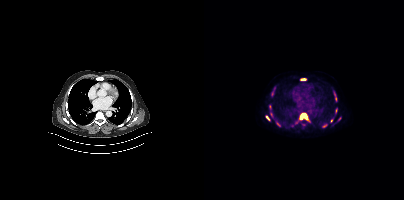
Left: CT. Right: PSMA PET, same axial level, [18F]PSMA-1007 tracer. Acquired on Siemens Biograph mCT Flow 20. PET matrix 200×200, 4.1 mm in-plane voxel size.
Coordinates are pixels of the whole 404×200 image, on the PET (right) panel. PSMA-avid tumor lesion bounding boxes (partial; 4 more foci not listed):
| # | x0 | y0 | x1 | y1 |
|---|---|---|---|---|
| 1 | 299 | 113 | 307 | 119 |
| 2 | 301 | 78 | 305 | 80 |
| 3 | 276 | 122 | 280 | 126 |
| 4 | 266 | 116 | 269 | 120 |
Small PSMA-avid foci (2 to 4 PET voxels across) near (center x, center y): (272, 93); (270, 107); (274, 88); (271, 115); (331, 120).